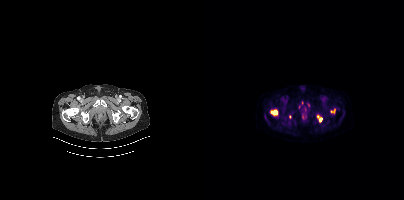
Paired axial CT (left) and PSMA PET (right), 18F-PSMA tracer. Slice position z = -1547 mm.
Coordinates are pixels of the whole 404×200 image, on the PET (right) panel. PSMA-avid tumor lesion bounding boxes (partial; 2 more foci not listed):
| # | x0 | y0 | x1 | y1 |
|---|---|---|---|---|
| 1 | 270 | 109 | 278 | 115 |
| 2 | 330 | 109 | 335 | 113 |
| 3 | 317 | 116 | 322 | 121 |
Small PSMA-avid foci (2 to 4 PET voxels across) near (center x, center y): (289, 116); (308, 105); (302, 115).